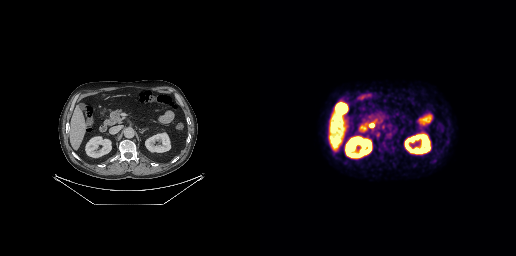
{"image_size":[516,256],"boxes_on":"pet_panel","coord_format":"x0,y0,x1,y1","psma_avid_lesions":false,"modality":"PSMA PET/CT","view":"axial","tracer":"18F-PSMA"}